- Left: CT. Right: PSMA PET, same axial level, [18F]PSMA-1007 tracer
- slice position z = -502 mm
- PET matrix 200×200, 4.1 mm in-plane voxel size
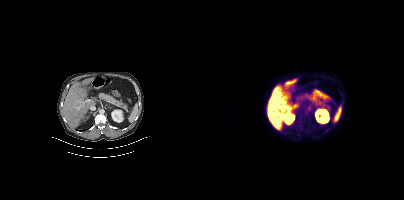
Findings: This slice has no annotated PSMA-avid lesion.